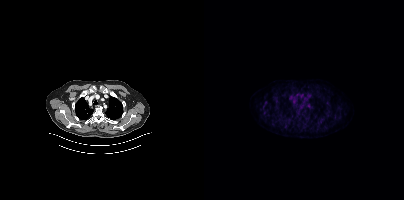
Technique: Two-panel axial: CT | PSMA PET, [18F]PSMA-1007 tracer. acquired on Siemens Biograph mCT Flow 20. PET matrix 200×200, 4.1 mm in-plane voxel size.
Findings: No tumor lesions annotated on this slice.